Technique: Left: CT. Right: PSMA PET, same axial level, [18F]PSMA-1007 tracer.
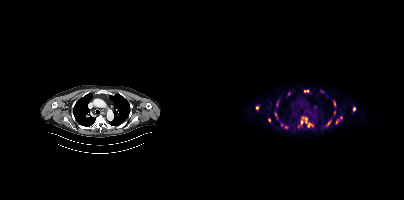
Findings: Coordinates are pixels of the whole 404×200 image, on the PET (right) panel. (showing 15 of 21 foci) PSMA-avid tumor lesion bounding boxes (x0, y0)-(x1, y1): (307, 123)-(313, 127) | (327, 120)-(331, 125) | (334, 101)-(335, 106) | (336, 119)-(338, 123) | (304, 90)-(308, 92) | (276, 101)-(278, 106) | (353, 107)-(354, 111) | (301, 121)-(302, 125). Small PSMA-avid foci (2 to 4 PET voxels across) near (center x, center y): (315, 107) | (257, 108) | (341, 117) | (286, 127) | (275, 114) | (269, 120) | (289, 93).